Privacy masking over the head, with the pixels inside a rectangle set to black.
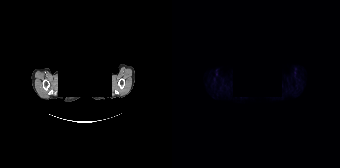
No PSMA-avid tumor lesions on this slice.